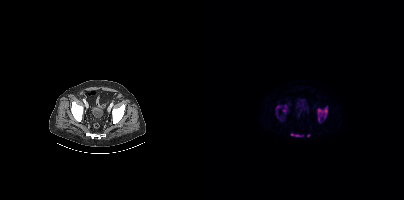
Left: CT. Right: PSMA PET, same axial level, [18F]PSMA-1007 tracer. Slice 91 of 423. Coordinates are pixels of the whole 404×200 image, on the PET (right) panel. PSMA-avid tumor lesion bounding boxes (x0,y0,x1,y1): [317,106,327,122], [291,133,303,136], [282,105,287,113], [276,105,281,110], [276,112,278,117]. Small PSMA-avid focus (2 to 4 PET voxels across) near (center x, center y): (308, 135).